modality: PSMA PET/CT | tracer: [18F]PSMA-1007 | view: axial | PET matrix: 200×200
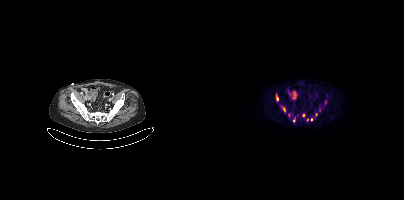
Coordinates are pixels of the whole 404×200 image, on the PET (right) panel. (showing 5 of 10 foci) PSMA-avid tumor lesion bounding box (x1, y1, x2, y2): x1=276 y1=94 x2=278 y2=100. Small PSMA-avid foci (2 to 4 PET voxels across) near (center x, center y): (284, 109) / (311, 119) / (293, 120) / (316, 114).